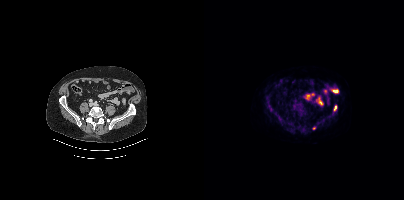
{"modality":"PSMA PET/CT","view":"axial","tracer":"[18F]PSMA-1007","image_size":[404,200],"boxes_on":"pet_panel","coord_format":"x0,y0,x1,y1","lesion_bboxes":[[333,105,337,111]],"small_foci_centers":[[314,128]]}